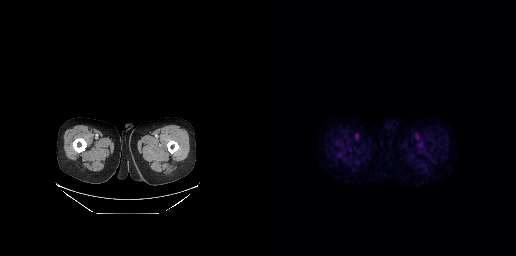
Technique: Left: CT. Right: PSMA PET, same axial level, [18F]PSMA-1007 tracer. PET matrix 256×256, 2.7 mm in-plane voxel size.
Findings: Negative for PSMA-avid disease on this slice.